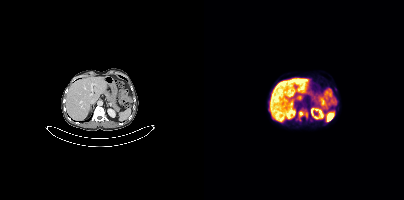
Technique: Paired axial CT (left) and PSMA PET (right), [18F]PSMA-1007 tracer. acquired on Siemens Biograph mCT Flow 20. slice position z = -1208 mm.
Findings: Coordinates are pixels of the whole 404×200 image, on the PET (right) panel. (showing 1 of 2 foci) PSMA-avid tumor lesion bounding box (x0, y0)-(x1, y1): (299, 111)-(307, 117).